Technique: Left: CT. Right: PSMA PET, same axial level, 68Ga tracer. PET matrix 200×200, 4.1 mm in-plane voxel size.
Note: Face de-identified by blanking a block of the head.
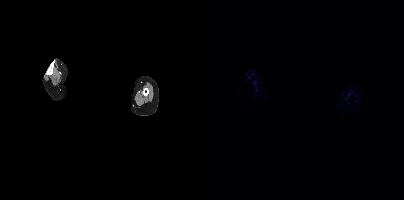
Findings: No PSMA-avid tumor lesions on this slice.